modality: PSMA PET/CT | tracer: 18F-PSMA | view: axial
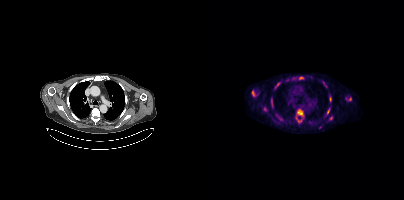
Coordinates are pixels of the whole 404×200 image, on the PET (right) panel. (showing 9 of 11 foci) PSMA-avid tumor lesion bounding boxes (x0, y0)-(x1, y1): (297, 109)-(303, 116); (299, 76)-(303, 79); (275, 83)-(278, 87); (327, 108)-(329, 114); (296, 117)-(301, 122); (329, 97)-(331, 101). Small PSMA-avid foci (2 to 4 PET voxels across) near (center x, center y): (330, 117); (272, 103); (252, 93).